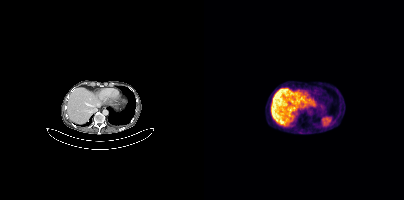
Paired axial CT (left) and PSMA PET (right), 68Ga-PSMA tracer. Acquired on Siemens Biograph mCT Flow 20. Slice 239 of 413. PET matrix 200×200, 4.1 mm in-plane voxel size. No tumor lesions annotated on this slice.